Technique: Left: CT. Right: PSMA PET, same axial level, 18F tracer. PET matrix 200×200, 4.1 mm in-plane voxel size.
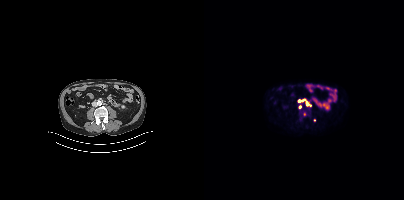
Findings: Coordinates are pixels of the whole 404×200 image, on the PET (right) panel. PSMA-avid tumor lesion bounding box (x0, y0)-(x1, y1): (303, 112)-(306, 116). Small PSMA-avid foci (2 to 4 PET voxels across) near (center x, center y): (307, 103) / (303, 100) / (299, 100) / (299, 106).